Privacy masking, with the pixels inside a rectangle set to black. Paired axial CT (left) and PSMA PET (right), 18F tracer. Acquired on Siemens Biograph mCT Flow 20. PET matrix 200×200, 4.1 mm in-plane voxel size.
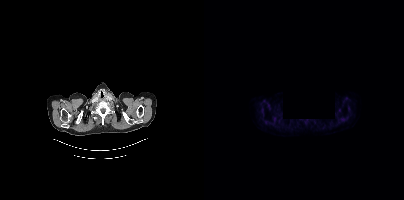
Negative for PSMA-avid disease on this slice.